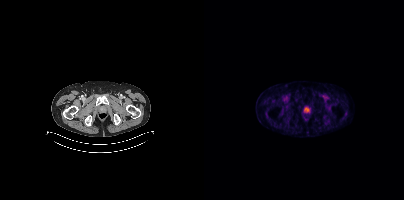
Coordinates are pixels of the whole 404×200 image, on the PET (right) panel. Small PSMA-avid focus (2 to 4 PET voxels across) near (center x, center y): (306, 110). Two-panel axial: CT | PSMA PET, [68Ga]Ga-PSMA-11 tracer. Slice 58 of 433. PET matrix 200×200, 4.1 mm in-plane voxel size.